Technique: Left: CT. Right: PSMA PET, same axial level, 18F tracer. acquired on GE Discovery 690. slice 164 of 263.
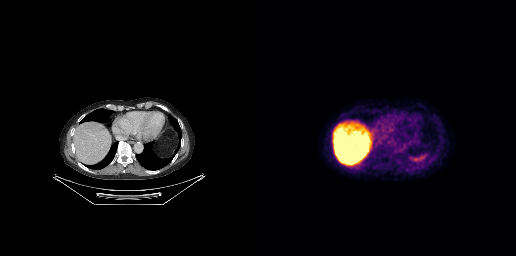
Findings: This slice has no annotated PSMA-avid lesion.